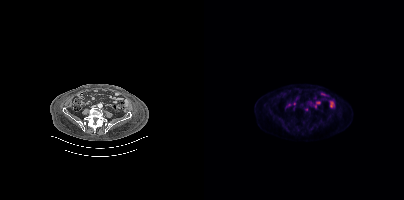
- Two-panel axial: CT | PSMA PET, [18F]PSMA-1007 tracer
- acquired on Siemens Biograph mCT Flow 20
- slice 115 of 344
Findings: Coordinates are pixels of the whole 404×200 image, on the PET (right) panel. Small PSMA-avid focus (2 to 4 PET voxels across) near (center x, center y): (306, 109).